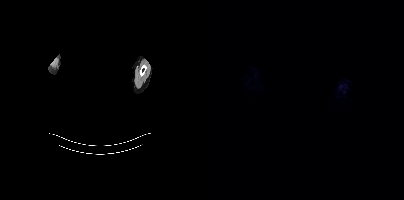
Technique: Left: CT. Right: PSMA PET, same axial level, [18F]PSMA-1007 tracer.
Note: A rectangular block over the head has been blanked out for de-identification.
Findings: This slice has no annotated PSMA-avid lesion.